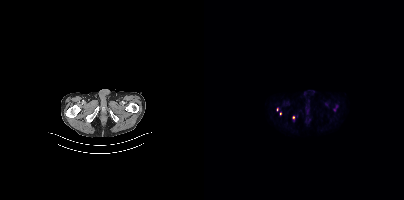
Coordinates are pixels of the whole 404×200 image, on the PET (right) panel. (showing 2 of 3 foci) Small PSMA-avid foci (2 to 4 PET voxels across) near (center x, center y): (280, 113), (293, 117).